Left: CT. Right: PSMA PET, same axial level, 18F tracer.
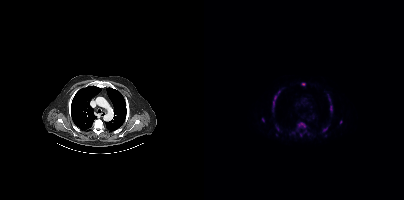
Coordinates are pixels of the whole 404×200 image, on the PET (right) panel. PSMA-avid tumor lesion bounding boxes (x0,y0,x1,y1): [297,122,305,130], [272,91,280,111], [330,105,332,111], [327,94,330,101], [323,127,327,131], [276,126,279,130]. Small PSMA-avid foci (2 to 4 PET voxels across) near (center x, center y): (303, 84), (263, 119), (301, 134), (341, 122), (304, 131), (293, 132), (276, 134).